Technique: Two-panel axial: CT | PSMA PET, 68Ga tracer. acquired on GE Discovery 690. PET matrix 256×256, 2.7 mm in-plane voxel size.
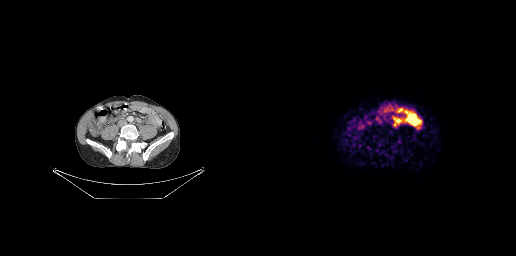
Findings: Coordinates are pixels of the whole 516×256 image, on the PET (right) panel. PSMA-avid tumor lesion bounding box (x0, y0)-(x1, y1): (393, 124)-(398, 128).